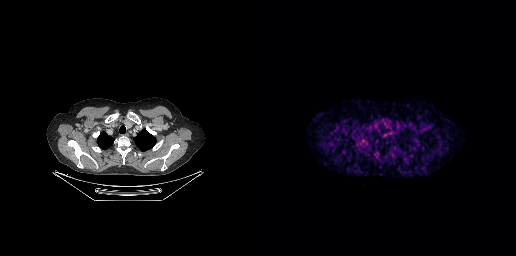
No tumor lesions annotated on this slice.
modality: PSMA PET/CT | tracer: [68Ga]Ga-PSMA-11 | view: axial | PET matrix: 256×256